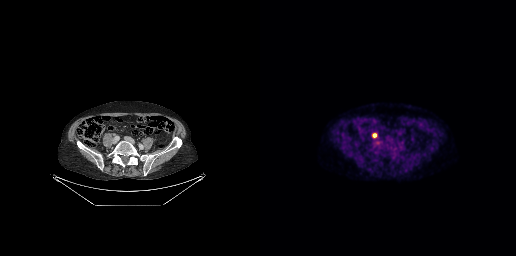
{"modality":"PSMA PET/CT","view":"axial","tracer":"18F-PSMA","image_size":[516,256],"boxes_on":"pet_panel","coord_format":"x0,y0,x1,y1","lesion_bboxes":[],"small_foci_centers":[[374,135]]}